Two-panel axial: CT | PSMA PET, [18F]PSMA-1007 tracer. Acquired on Siemens Biograph mCT Flow 20. Slice position z = -1333 mm. PET matrix 200×200, 4.1 mm in-plane voxel size.
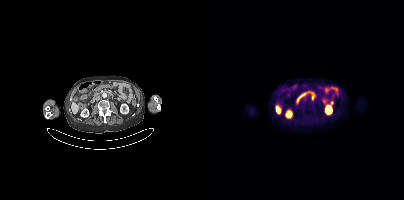
Coordinates are pixels of the whole 404×200 image, on the PET (right) panel. Small PSMA-avid focus (2 to 4 PET voxels across) near (center x, center y): (304, 98).